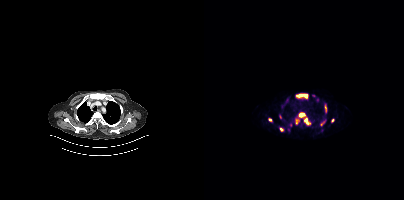
Technique: Two-panel axial: CT | PSMA PET, 68Ga-PSMA tracer. acquired on Siemens Biograph mCT Flow 20. slice position z = 884 mm.
Findings: Coordinates are pixels of the whole 404×200 image, on the PET (right) panel. (showing 10 of 11 foci) PSMA-avid tumor lesion bounding boxes (x1, y1, x2, y2): x1=296 y1=94 x2=307 y2=98 / x1=304 y1=118 x2=310 y2=125 / x1=299 y1=113 x2=304 y2=117 / x1=324 y1=104 x2=326 y2=111 / x1=295 y1=118 x2=299 y2=122 / x1=320 y1=120 x2=325 y2=125 / x1=279 y1=114 x2=281 y2=118. Small PSMA-avid foci (2 to 4 PET voxels across) near (center x, center y): (269, 119) / (281, 129) / (332, 120).